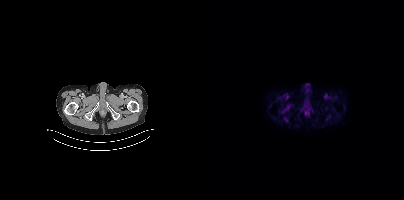
This slice has no annotated PSMA-avid lesion.